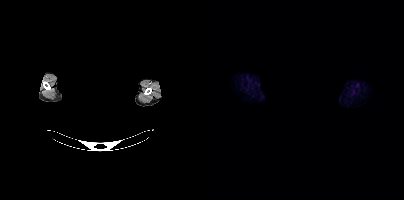
No PSMA-avid tumor lesions on this slice.
Privacy masking over the head, with the pixels inside a rectangle set to black.